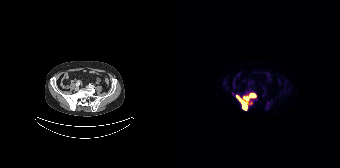
Two-panel axial: CT | PSMA PET, [18F]PSMA-1007 tracer. PET matrix 168×168, 4.1 mm in-plane voxel size.
Coordinates are pixels of the whole 340×168 image, on the PET (right) panel. PSMA-avid tumor lesion bounding boxes:
| # | x0 | y0 | x1 | y1 |
|---|---|---|---|---|
| 1 | 236 | 92 | 256 | 110 |